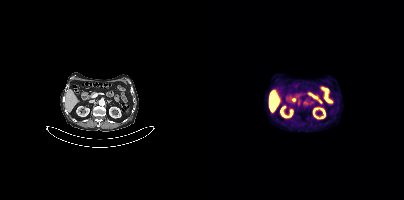
No tumor lesions annotated on this slice.